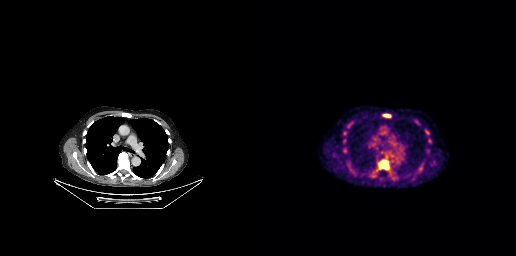
Paired axial CT (left) and PSMA PET (right), 18F-PSMA tracer. Acquired on GE Discovery 690. PET matrix 256×256, 2.7 mm in-plane voxel size. Coordinates are pixels of the whole 516×256 image, on the PET (right) panel. PSMA-avid tumor lesion bounding boxes (x0,y0,x1,y1): [377,159,389,170] [383,114,391,117].